modality: PSMA PET/CT | tracer: [68Ga]Ga-PSMA-11 | view: axial
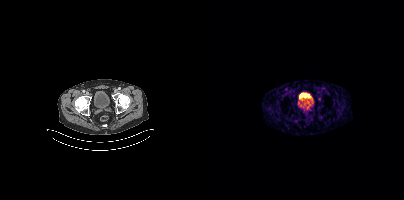
No tumor lesions annotated on this slice.